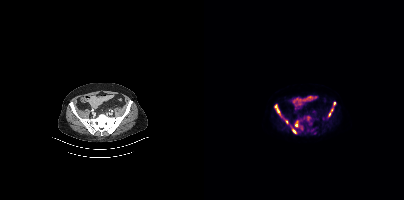
Findings: Coordinates are pixels of the whole 404×200 image, on the PET (right) panel. PSMA-avid tumor lesion bounding boxes (x0, y0)-(x1, y1): (275, 104)-(280, 114) / (295, 121)-(297, 126) / (292, 129)-(296, 133). Small PSMA-avid foci (2 to 4 PET voxels across) near (center x, center y): (329, 114) / (334, 103) / (286, 121) / (331, 110).
- Two-panel axial: CT | PSMA PET, [18F]PSMA-1007 tracer
- slice 82 of 367